Technique: Paired axial CT (left) and PSMA PET (right), [68Ga]Ga-PSMA-11 tracer. acquired on GE Discovery 690. PET matrix 256×256, 2.7 mm in-plane voxel size.
Note: A rectangular block over the head has been blanked out for de-identification.
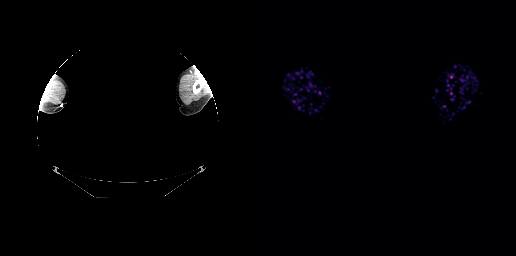
Findings: Negative for PSMA-avid disease on this slice.